Technique: Two-panel axial: CT | PSMA PET, [18F]PSMA-1007 tracer. acquired on Siemens Biograph mCT Flow 20.
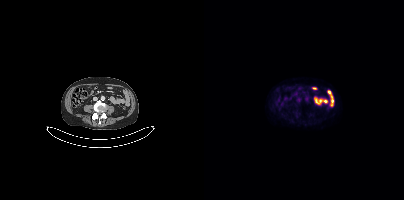
Findings: No tumor lesions annotated on this slice.